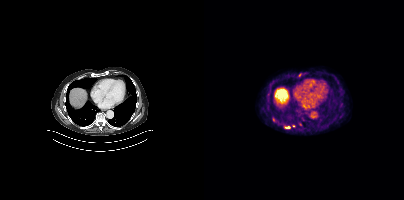
modality: PSMA PET/CT | tracer: 18F | view: axial | PET matrix: 200×200
Coordinates are pixels of the whole 404×200 image, on the PET (right) panel. PSMA-avid tumor lesion bounding boxes (x0,y0,x1,y1): [284,126,290,128], [272,117,275,121]. Small PSMA-avid focus (2 to 4 PET voxels across) near (center x, center y): (293, 126).